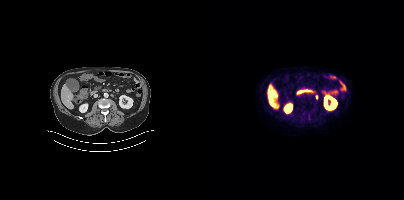
Findings: Coordinates are pixels of the whole 404×200 image, on the PET (right) panel. (showing 1 of 2 foci) Small PSMA-avid focus (2 to 4 PET voxels across) near (center x, center y): (316, 97).
Technique: Paired axial CT (left) and PSMA PET (right), [18F]PSMA-1007 tracer. acquired on Siemens Biograph mCT Flow 20. PET matrix 200×200, 4.1 mm in-plane voxel size.